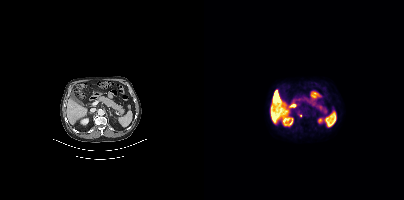
Coordinates are pixels of the whole 404×200 image, on the PET (right) panel. PSMA-avid tumor lesion bounding box (x0,y0,x1,y1): [298,113,302,117].